Technique: Left: CT. Right: PSMA PET, same axial level, 18F tracer. acquired on Siemens Biograph mCT Flow 20. PET matrix 200×200, 4.1 mm in-plane voxel size.
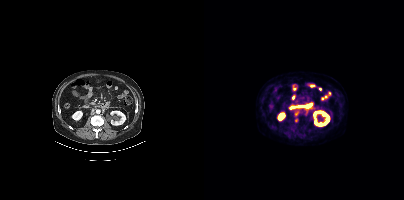
Findings: Coordinates are pixels of the whole 404×200 image, on the PET (right) panel. Small PSMA-avid focus (2 to 4 PET voxels across) near (center x, center y): (296, 113).